Left: CT. Right: PSMA PET, same axial level, 68Ga tracer.
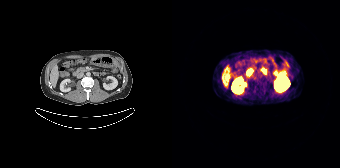
Negative for PSMA-avid disease on this slice.